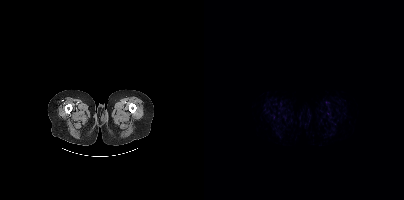
No tumor lesions annotated on this slice.